Technique: Two-panel axial: CT | PSMA PET, [18F]PSMA-1007 tracer. PET matrix 200×200, 4.1 mm in-plane voxel size.
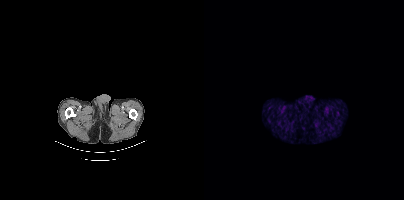
Findings: This slice has no annotated PSMA-avid lesion.